Two-panel axial: CT | PSMA PET, 18F tracer. PET matrix 200×200, 4.1 mm in-plane voxel size.
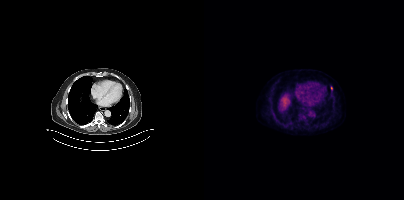
Coordinates are pixels of the whole 404×200 image, on the PET (right) panel. Small PSMA-avid focus (2 to 4 PET voxels across) near (center x, center y): (331, 88).